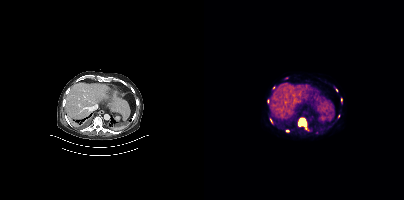
{"image_size":[404,200],"boxes_on":"pet_panel","coord_format":"x0,y0,x1,y1","lesion_bboxes":[[297,117,309,131],[270,118,272,123]],"small_foci_centers":[[287,131],[286,78],[341,99],[267,100],[336,90],[273,87]],"modality":"PSMA PET/CT","view":"axial","tracer":"[18F]PSMA-1007"}